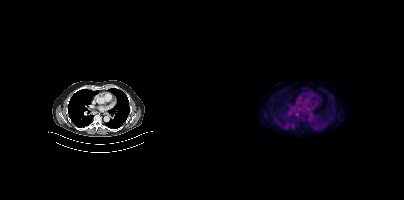
Coordinates are pixels of the whole 404×200 image, on the PET (right) panel. PSMA-avid tumor lesion bounding box (x0,y0,x1,y1): [291,124,295,127].
modality: PSMA PET/CT | tracer: 18F-PSMA | view: axial | PET matrix: 200×200